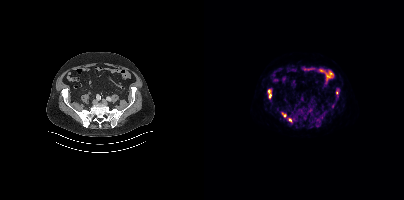
{"modality":"PSMA PET/CT","view":"axial","tracer":"[18F]PSMA-1007","image_size":[404,200],"boxes_on":"pet_panel","coord_format":"x0,y0,x1,y1","lesion_bboxes":[[288,118,291,122]],"small_foci_centers":[[283,114],[319,121],[269,95],[336,92],[268,90]]}